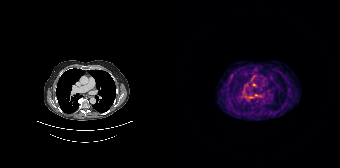
Coordinates are pixels of the whole 340×168 image, on the PET (right) panel. (showing 1 of 2 foci) PSMA-avid tumor lesion bounding box (x1, y1, x2, y2): x1=254 y1=94 x2=258 y2=96.
modality: PSMA PET/CT | tracer: 68Ga-PSMA | view: axial